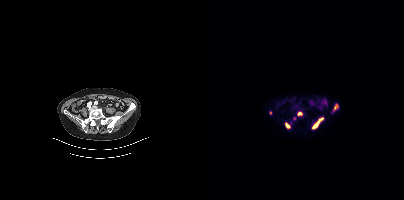
Coordinates are pixels of the whole 404×200 image, on the PET (right) panel. PSMA-avid tumor lesion bounding boxes (x1, y1, x2, y2): x1=313 y1=117 x2=323 y2=128; x1=334 y1=105 x2=338 y2=109; x1=285 y1=123 x2=289 y2=127. Small PSMA-avid foci (2 to 4 PET voxels across) near (center x, center y): (299, 113); (294, 118); (270, 112).
modality: PSMA PET/CT | tracer: 68Ga-PSMA | view: axial